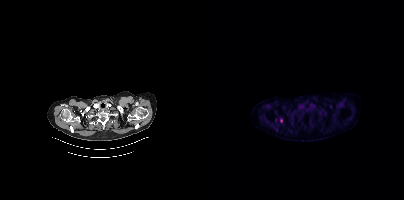
Coordinates are pixels of the whole 404×200 image, on the PET (right) panel. Small PSMA-avid focus (2 to 4 PET voxels across) near (center x, center y): (281, 120).